Two-panel axial: CT | PSMA PET, 18F tracer. Acquired on Siemens Biograph mCT Flow 20. Slice position z = -556 mm. PET matrix 200×200, 4.1 mm in-plane voxel size.
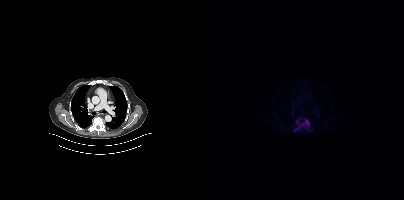
Coordinates are pixels of the whole 404×200 image, on the PET (right) panel. PSMA-avid tumor lesion bounding boxes:
| # | x0 | y0 | x1 | y1 |
|---|---|---|---|---|
| 1 | 296 | 119 | 309 | 130 |